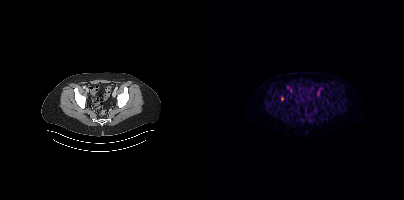
Technique: Paired axial CT (left) and PSMA PET (right), 18F-PSMA tracer.
Findings: Coordinates are pixels of the whole 404×200 image, on the PET (right) panel. Small PSMA-avid focus (2 to 4 PET voxels across) near (center x, center y): (282, 98).